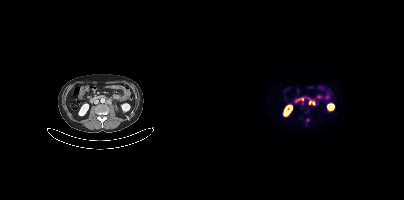
Coordinates are pixels of the whole 404×200 image, on the PET (right) panel. PSMA-avid tumor lesion bounding box (x0,y0,x1,y1): [309,100,314,104]. Small PSMA-avid focus (2 to 4 PET voxels across) near (center x, center y): (307, 119).